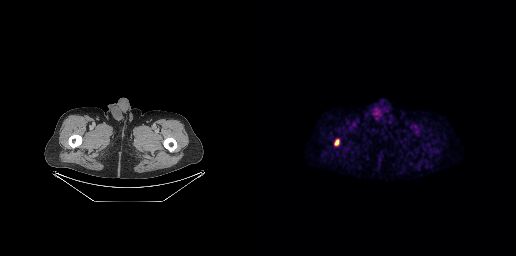
Left: CT. Right: PSMA PET, same axial level, 18F-PSMA tracer. Acquired on GE Discovery 690.
Coordinates are pixels of the whole 516×256 image, on the PET (right) panel. PSMA-avid tumor lesion bounding boxes:
| # | x0 | y0 | x1 | y1 |
|---|---|---|---|---|
| 1 | 335 | 140 | 338 | 145 |